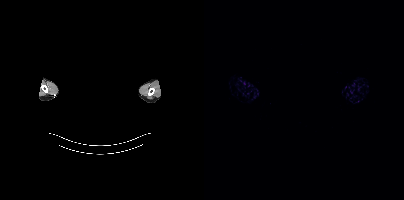
{"modality":"PSMA PET/CT","view":"axial","tracer":"68Ga-PSMA","image_size":[404,200],"boxes_on":"pet_panel","coord_format":"x0,y0,x1,y1","psma_avid_lesions":false,"de-identification":"face masked with black rectangle"}